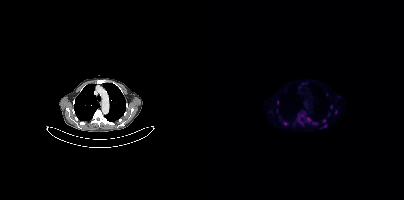
Left: CT. Right: PSMA PET, same axial level, [18F]PSMA-1007 tracer. Slice position z = -574 mm. PET matrix 200×200, 4.1 mm in-plane voxel size. Coordinates are pixels of the whole 404×200 image, on the PET (right) panel. (showing 6 of 9 foci) Small PSMA-avid foci (2 to 4 PET voxels across) near (center x, center y): (308, 119) | (315, 123) | (325, 126) | (324, 120) | (285, 123) | (335, 111).